modality: PSMA PET/CT | tracer: [68Ga]Ga-PSMA-11 | view: axial | PET matrix: 256×256
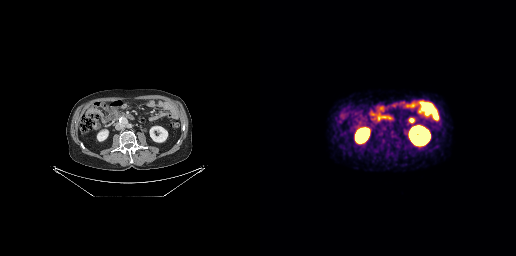
Negative for PSMA-avid disease on this slice.